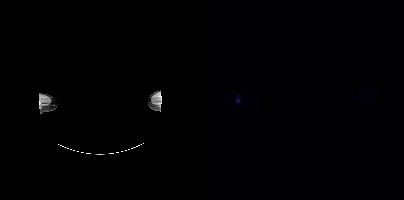
Findings: Coordinates are pixels of the whole 404×200 image, on the PET (right) panel. PSMA-avid tumor lesion bounding box (x0,y0,x1,y1): [236,98,240,103]. Small PSMA-avid focus (2 to 4 PET voxels across) near (center x, center y): (238, 95).
Technique: Left: CT. Right: PSMA PET, same axial level, 18F tracer. slice position z = -941 mm.
Note: Facial anatomy redacted by setting a rectangular region of the head to black.